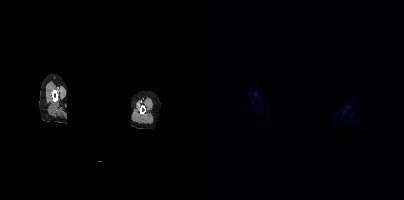
de-identification: head region blanked (face removed) | modality: PSMA PET/CT | tracer: [68Ga]Ga-PSMA-11 | view: axial | PET matrix: 200×200
This slice has no annotated PSMA-avid lesion.